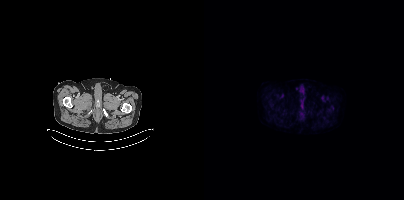
Technique: Two-panel axial: CT | PSMA PET, [18F]PSMA-1007 tracer. acquired on Siemens Biograph mCT Flow 20.
Findings: This slice has no annotated PSMA-avid lesion.